Paired axial CT (left) and PSMA PET (right), [18F]PSMA-1007 tracer. Acquired on Siemens Biograph mCT Flow 20. Slice position z = -1616 mm.
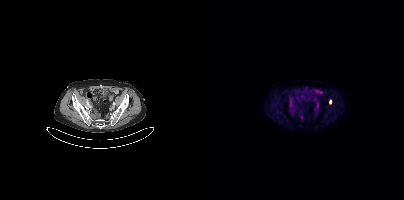
Coordinates are pixels of the whole 404×200 image, on the PET (right) panel. PSMA-avid tumor lesion bounding box (x0, y0)-(x1, y1): (329, 100)-(331, 104).